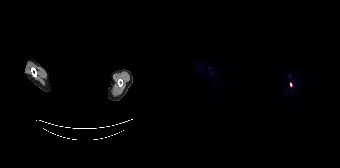
Technique: Paired axial CT (left) and PSMA PET (right), [18F]PSMA-1007 tracer. slice 158 of 165.
Note: Any black rectangle over the head is a privacy mask, not anatomy.
Findings: Coordinates are pixels of the whole 340×168 image, on the PET (right) panel. Small PSMA-avid focus (2 to 4 PET voxels across) near (center x, center y): (290, 84).